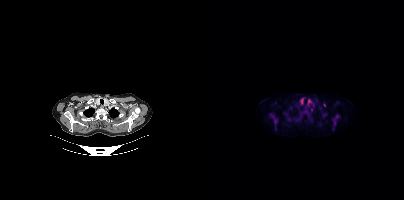
Technique: Two-panel axial: CT | PSMA PET, 18F-PSMA tracer. acquired on Siemens Biograph mCT Flow 20.
Findings: Coordinates are pixels of the whole 404×200 image, on the PET (right) panel. (showing 2 of 3 foci) PSMA-avid tumor lesion bounding boxes (x0,y0,x1,y1): [333,115,339,129], [270,114,277,125].